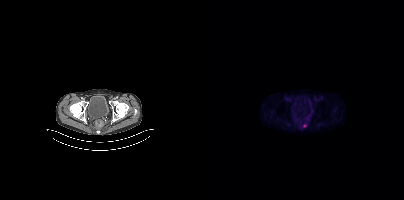
Coordinates are pixels of the whole 404×200 image, on the PET (right) panel. Small PSMA-avid focus (2 to 4 PET voxels across) near (center x, center y): (304, 125).